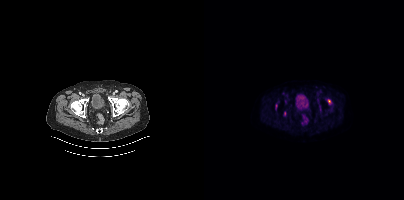
- Two-panel axial: CT | PSMA PET, 18F tracer
- acquired on Siemens Biograph mCT Flow 20
Findings: Coordinates are pixels of the whole 404×200 image, on the PET (right) panel. PSMA-avid tumor lesion bounding box (x0, y0)-(x1, y1): (328, 99)-(330, 103). Small PSMA-avid foci (2 to 4 PET voxels across) near (center x, center y): (284, 113); (276, 105).